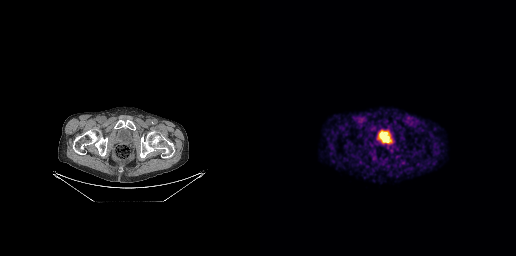
Coordinates are pixels of the whole 516×256 image, on the PET (right) panel. Small PSMA-avid focus (2 to 4 PET voxels across) near (center x, center y): (379, 141). Left: CT. Right: PSMA PET, same axial level, 68Ga-PSMA tracer.